- Two-panel axial: CT | PSMA PET, [18F]PSMA-1007 tracer
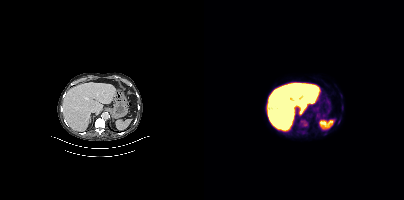
Findings: Coordinates are pixels of the whole 404×200 image, on the PET (right) panel. (showing 1 of 3 foci) PSMA-avid tumor lesion bounding box (x0, y0)-(x1, y1): (300, 120)-(307, 126).